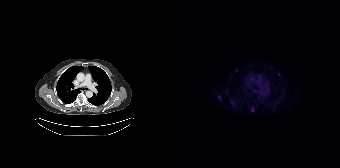
Technique: Paired axial CT (left) and PSMA PET (right), 18F tracer. acquired on Siemens Biograph 64-4R TruePoint.
Findings: Coordinates are pixels of the whole 340×168 image, on the PET (right) panel. (showing 1 of 2 foci) Small PSMA-avid focus (2 to 4 PET voxels across) near (center x, center y): (236, 70).